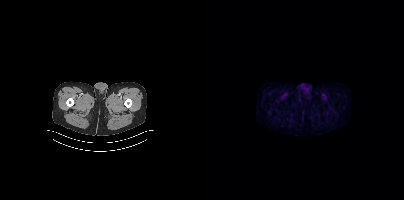
{"image_size":[404,200],"boxes_on":"pet_panel","coord_format":"x0,y0,x1,y1","psma_avid_lesions":false,"modality":"PSMA PET/CT","view":"axial","tracer":"[18F]PSMA-1007"}